- any black rectangle over the head is a privacy mask, not anatomy
- Left: CT. Right: PSMA PET, same axial level, 18F-PSMA tracer
- acquired on GE Discovery 690
- slice position z = -65 mm
- PET matrix 256×256, 2.7 mm in-plane voxel size
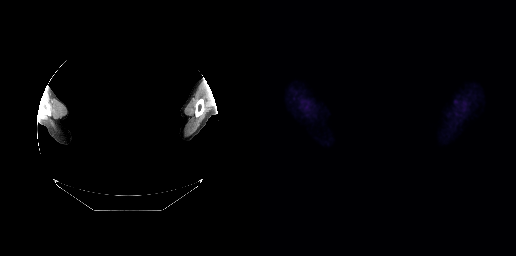
Findings: This slice has no annotated PSMA-avid lesion.